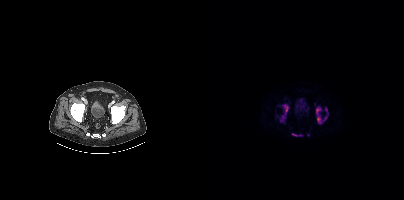
Coordinates are pixels of the whole 404×200 image, on the PET (right) panel. PSMA-avid tumor lesion bounding boxes (x0,y0,x1,y1): [316,106,327,123] [280,104,288,121] [292,133,302,136] [325,107,328,114]. Small PSMA-avid focus (2 to 4 PET voxels across) near (center x, center y): (308, 134).